modality: PSMA PET/CT | tracer: [68Ga]Ga-PSMA-11 | view: axial | de-identification: privacy mask over head
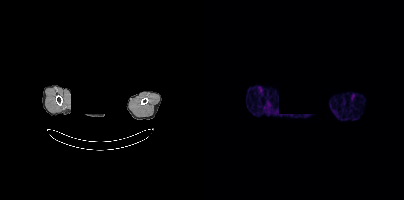
No tumor lesions annotated on this slice.